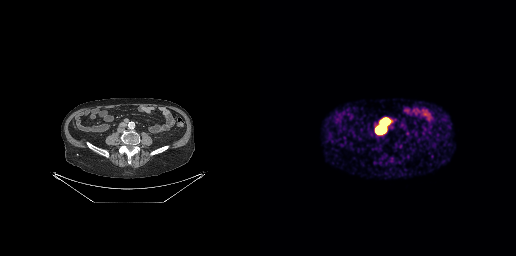
Findings: Coordinates are pixels of the whole 516×256 image, on the PET (right) panel. PSMA-avid tumor lesion bounding boxes (x0, y0)-(x1, y1): (377, 127)-(384, 132); (381, 119)-(388, 124).
- Paired axial CT (left) and PSMA PET (right), 68Ga-PSMA tracer
- acquired on GE Discovery 690
- slice position z = -654 mm
- PET matrix 256×256, 2.7 mm in-plane voxel size